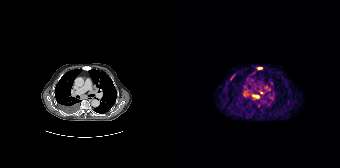
Coordinates are pixels of the whole 340×168 image, on the PET (right) panel. PSMA-avid tumor lesion bounding boxes (x1, y1, x2, y2): x1=252 y1=94 x2=259 y2=98; x1=257 y1=67 x2=262 y2=69. Small PSMA-avid foci (2 to 4 PET voxels across) near (center x, center y): (261, 92); (258, 105).